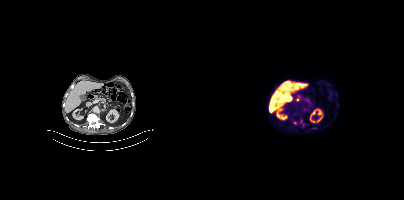
modality: PSMA PET/CT | tracer: 18F-PSMA | view: axial
Coordinates are pixels of the whole 404×200 image, on the PET (right) panel. Small PSMA-avid foci (2 to 4 PET voxels across) near (center x, center y): (301, 120) | (295, 123) | (316, 128) | (303, 124).